modality: PSMA PET/CT | tracer: 68Ga | view: axial
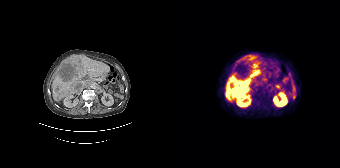
Coordinates are pixels of the whole 340×168 image, on the PET (right) panel. PSMA-avid tumor lesion bounding boxes (x0, y0)-(x1, y1): (226, 76)-(250, 101); (251, 62)-(260, 77); (252, 55)-(256, 59). Small PSMA-avid focus (2 to 4 PET voxels across) near (center x, center y): (242, 59).